Two-panel axial: CT | PSMA PET, 18F tracer. Acquired on Siemens Biograph mCT Flow 20. PET matrix 200×200, 4.1 mm in-plane voxel size.
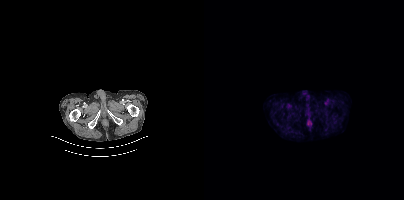
This slice has no annotated PSMA-avid lesion.